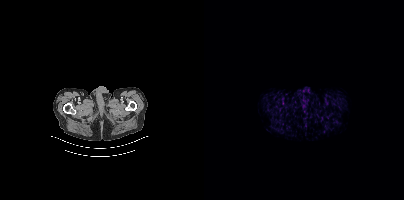
{"modality":"PSMA PET/CT","view":"axial","tracer":"18F-PSMA","image_size":[404,200],"boxes_on":"pet_panel","coord_format":"x0,y0,x1,y1","psma_avid_lesions":false}